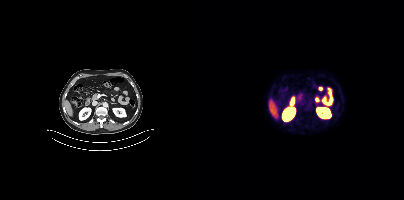
No tumor lesions annotated on this slice.